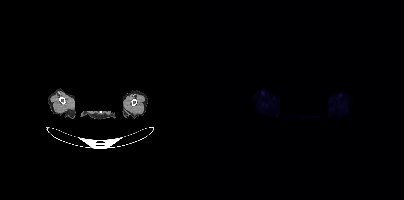
{"modality":"PSMA PET/CT","view":"axial","tracer":"18F","image_size":[404,200],"boxes_on":"pet_panel","coord_format":"x0,y0,x1,y1","de-identification":"head region blacked out before release","psma_avid_lesions":false}